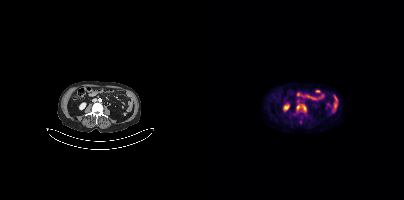
Coordinates are pixels of the whole 404×200 image, on the PET (right) panel. PSMA-avid tumor lesion bounding box (x1, y1, x2, y2): x1=296 y1=104 x2=306 y2=111.
modality: PSMA PET/CT | tracer: [18F]PSMA-1007 | view: axial